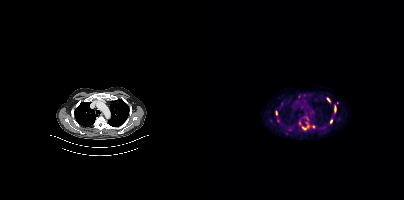
Coordinates are pixels of the whole 404×200 image, on the PET (right) panel. (showing 9 of 10 foci) PSMA-avid tumor lesion bounding boxes (x1, y1, x2, y2): x1=302 y1=122 x2=309 y2=130; x1=334 y1=105 x2=336 y2=112; x1=327 y1=98 x2=330 y2=102; x1=330 y1=119 x2=332 y2=123; x1=276 y1=111 x2=277 y2=115. Small PSMA-avid foci (2 to 4 PET voxels across) near (center x, center y): (299, 123); (313, 126); (307, 118); (337, 102).